modality: PSMA PET/CT | tracer: 68Ga | view: axial | PET matrix: 256×256
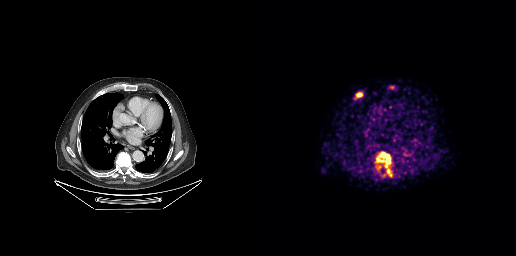
Coordinates are pixels of the whole 516×256 image, on the PET (right) panel. (showing 3 of 5 foci) PSMA-avid tumor lesion bounding boxes (x1, y1, x2, y2): x1=375 y1=151 x2=392 y2=176 | x1=355 y1=92 x2=362 y2=98 | x1=376 y1=166 x2=381 y2=169.